modality: PSMA PET/CT | tracer: [18F]PSMA-1007 | view: axial
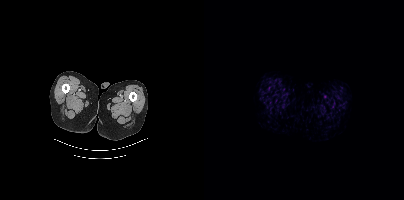
This slice has no annotated PSMA-avid lesion.